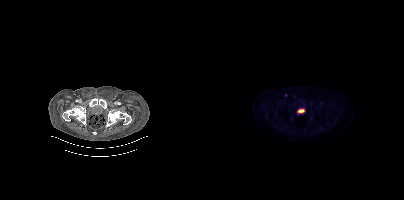
{"modality":"PSMA PET/CT","view":"axial","tracer":"18F-PSMA","image_size":[404,200],"boxes_on":"pet_panel","coord_format":"x0,y0,x1,y1","lesion_bboxes":[],"small_foci_centers":[[285,95]]}